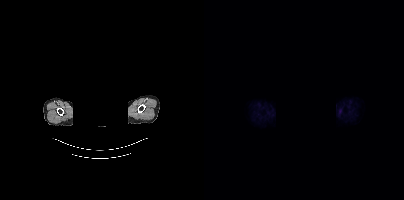
{"image_size":[404,200],"boxes_on":"pet_panel","coord_format":"x0,y0,x1,y1","psma_avid_lesions":false,"redaction":"rectangular block over head set to black","modality":"PSMA PET/CT","view":"axial","tracer":"[18F]PSMA-1007"}